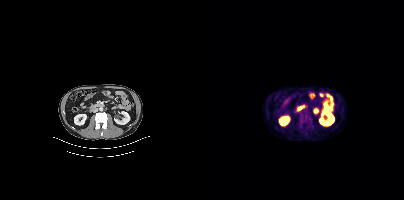
modality: PSMA PET/CT | tracer: 18F | view: axial
Coordinates are pixels of the whole 404×200 image, on the PET (right) panel. PSMA-avid tumor lesion bounding box (x0, y0)-(x1, y1): (299, 114)-(311, 122).